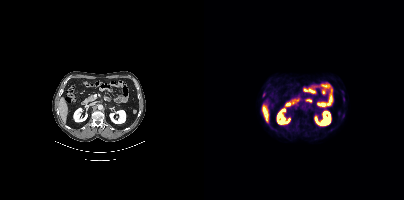
- Two-panel axial: CT | PSMA PET, 18F tracer
- slice 209 of 438
- PET matrix 200×200, 4.1 mm in-plane voxel size
Findings: Coordinates are pixels of the whole 404×200 image, on the PET (right) panel. Small PSMA-avid focus (2 to 4 PET voxels across) near (center x, center y): (263, 95).